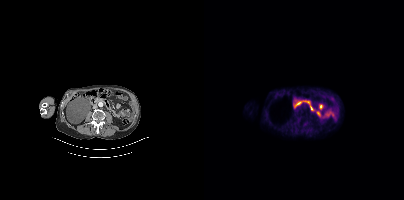
No tumor lesions annotated on this slice.